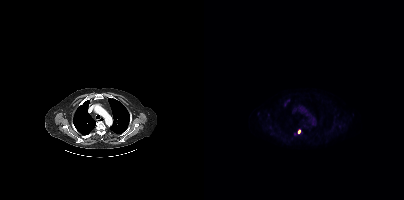
Coordinates are pixels of the whole 404×200 image, on the PET (right) panel. Small PSMA-avid focus (2 to 4 PET voxels across) near (center x, center y): (299, 131).